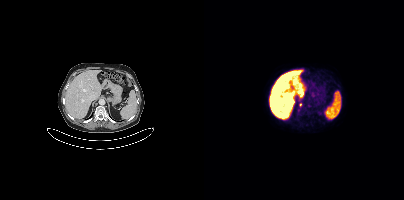
Technique: Two-panel axial: CT | PSMA PET, 18F tracer. acquired on Siemens Biograph mCT Flow 20. slice 247 of 433. PET matrix 200×200, 4.1 mm in-plane voxel size.
Findings: Coordinates are pixels of the whole 404×200 image, on the PET (right) panel. Small PSMA-avid foci (2 to 4 PET voxels across) near (center x, center y): (309, 105); (298, 110); (300, 104).